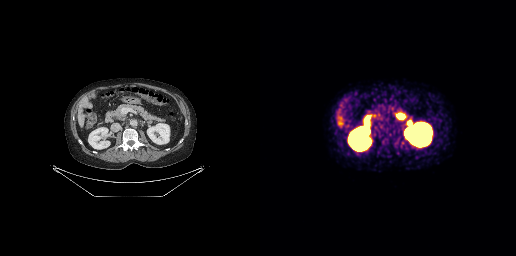
Coordinates are pixels of the whole 516×256 image, on the PET (right) panel. (showing 1 of 2 foci) Small PSMA-avid focus (2 to 4 PET voxels across) near (center x, center y): (409, 122).